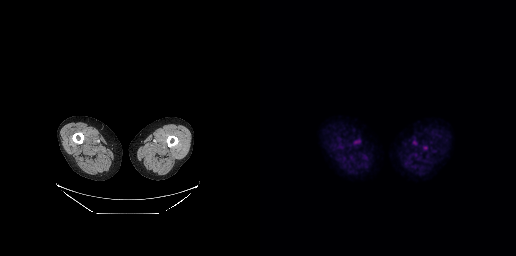
This slice has no annotated PSMA-avid lesion.
modality: PSMA PET/CT | tracer: [18F]PSMA-1007 | view: axial